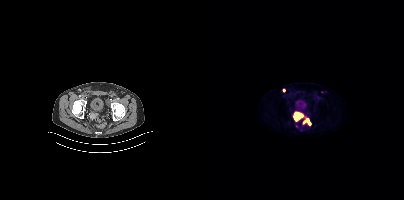
Paired axial CT (left) and PSMA PET (right), 18F-PSMA tracer. Acquired on Siemens Biograph mCT Flow 20.
Coordinates are pixels of the whole 404×200 image, on the PET (right) panel. PSMA-avid tumor lesion bounding boxes:
| # | x0 | y0 | x1 | y1 |
|---|---|---|---|---|
| 1 | 293 | 111 | 311 | 125 |
| 2 | 282 | 88 | 285 | 92 |